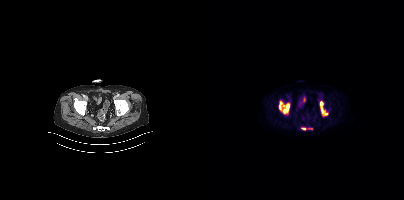
{"modality":"PSMA PET/CT","view":"axial","tracer":"18F","image_size":[404,200],"boxes_on":"pet_panel","coord_format":"x0,y0,x1,y1","partial":true,"lesion_bboxes":[[279,101,289,113],[320,101,327,114]],"small_foci_centers":[[304,128]]}